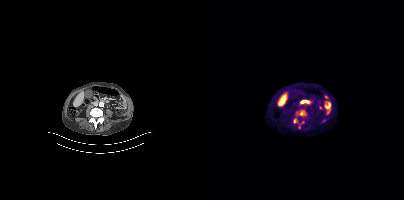
- Two-panel axial: CT | PSMA PET, 18F-PSMA tracer
- acquired on Siemens Biograph mCT Flow 20
- slice 134 of 367
- PET matrix 200×200, 4.1 mm in-plane voxel size
Findings: Coordinates are pixels of the whole 404×200 image, on the PET (right) panel. PSMA-avid tumor lesion bounding boxes (x0, y0)-(x1, y1): (293, 118)-(304, 129) / (296, 111)-(301, 115).